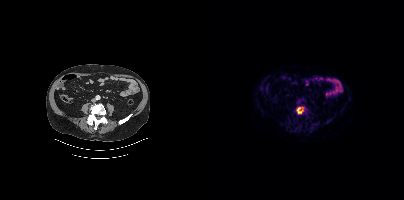
Coordinates are pixels of the whole 404×200 image, on the PET (right) panel. PSMA-avid tumor lesion bounding box (x0,y0,x1,y1): [296,106,303,114].